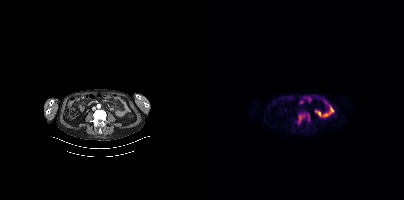
modality: PSMA PET/CT | tracer: 18F | view: axial
Coordinates are pixels of the whole 404×200 image, on the PET (right) panel. PSMA-avid tumor lesion bounding box (x0,y0,x1,y1): [297,112,310,124].